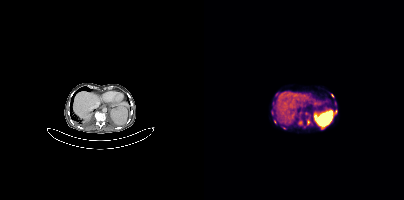
{"image_size":[404,200],"boxes_on":"pet_panel","coord_format":"x0,y0,x1,y1","partial":true,"lesion_bboxes":[[307,120,309,124]],"small_foci_centers":[[335,111],[332,95],[275,121],[300,122],[284,127]],"modality":"PSMA PET/CT","view":"axial","tracer":"[68Ga]Ga-PSMA-11"}